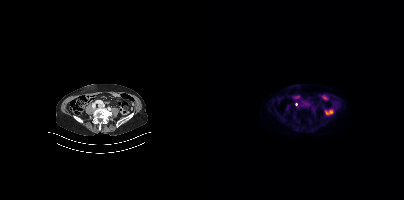
{"modality":"PSMA PET/CT","view":"axial","tracer":"18F","image_size":[404,200],"boxes_on":"pet_panel","coord_format":"x0,y0,x1,y1","partial":true,"lesion_bboxes":[]}